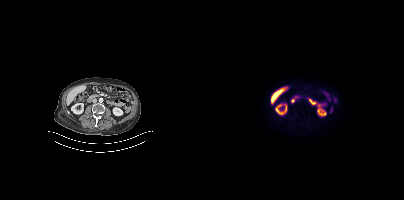
Findings: No PSMA-avid tumor lesions on this slice.
- Paired axial CT (left) and PSMA PET (right), 18F tracer
- slice 153 of 383